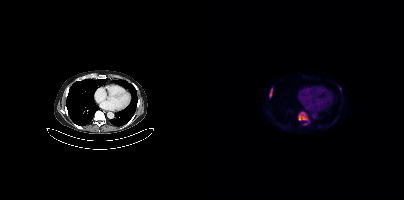
{"modality":"PSMA PET/CT","view":"axial","tracer":"[18F]PSMA-1007","image_size":[404,200],"boxes_on":"pet_panel","coord_format":"x0,y0,x1,y1","partial":true,"lesion_bboxes":[[298,112,307,120],[269,91,272,96]],"small_foci_centers":[[340,88]]}